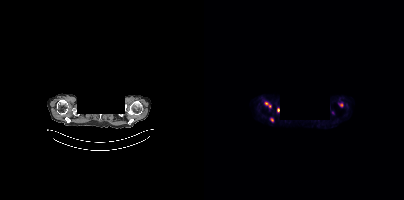
Findings: Coordinates are pixels of the whole 404×200 image, on the PET (right) panel. PSMA-avid tumor lesion bounding boxes (x0, y0)-(x1, y1): (264, 101)-(271, 108) / (339, 103)-(343, 106) / (277, 108)-(279, 112). Small PSMA-avid focus (2 to 4 PET voxels across) near (center x, center y): (271, 119).
- Left: CT. Right: PSMA PET, same axial level, [18F]PSMA-1007 tracer
- a rectangular block over the head has been blanked out for de-identification